- Two-panel axial: CT | PSMA PET, [18F]PSMA-1007 tracer
- acquired on Siemens Biograph mCT Flow 20
- slice 460 of 508
- any black rectangle over the head is a privacy mask, not anatomy
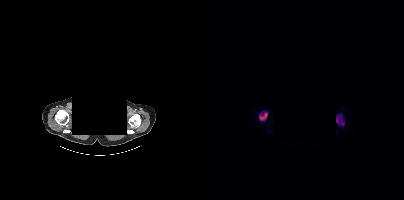
Findings: Coordinates are pixels of the whole 404×200 image, on the PET (right) panel. PSMA-avid tumor lesion bounding boxes (x0,y0,x1,y1): [336,115,344,125], [259,112,267,120].